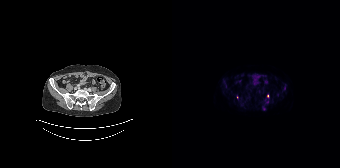
Coordinates are pixels of the whole 340×168 image, on the PET (right) panel. (showing 2 of 3 foci) Small PSMA-avid foci (2 to 4 PET voxels across) near (center x, center y): (267, 95) | (284, 88). Two-panel axial: CT | PSMA PET, 18F tracer. Slice position z = -1060 mm. PET matrix 168×168, 4.1 mm in-plane voxel size.